Technique: Left: CT. Right: PSMA PET, same axial level, 18F tracer.
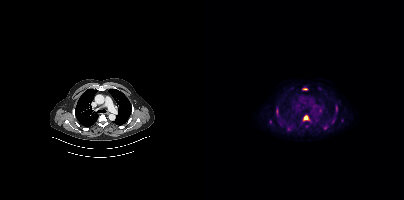
Findings: Coordinates are pixels of the whole 404×200 image, on the PET (right) panel. PSMA-avid tumor lesion bounding boxes (x0, y0)-(x1, y1): (303, 115)-(309, 120); (335, 105)-(337, 115); (276, 108)-(278, 116); (323, 125)-(328, 129); (287, 127)-(290, 131); (305, 124)-(309, 128); (302, 88)-(307, 90). Small PSMA-avid foci (2 to 4 PET voxels across) near (center x, center y): (342, 120); (332, 122); (270, 121).